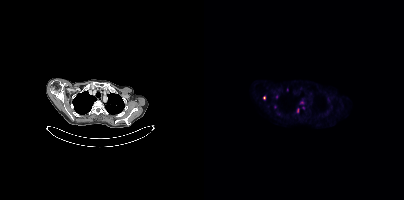
Coordinates are pixels of the whole 404×200 image, on the PET (right) panel. PSMA-avid tumor lesion bounding boxes (partial; 2 more foci not listed):
| # | x0 | y0 | x1 | y1 |
|---|---|---|---|---|
| 1 | 297 | 108 | 298 | 112 |
Small PSMA-avid foci (2 to 4 PET voxels across) near (center x, center y): (264, 97); (275, 106); (277, 96); (287, 89); (302, 102).
Left: CT. Right: PSMA PET, same axial level, 18F-PSMA tracer. Acquired on Siemens Biograph mCT Flow 20. Slice position z = -966 mm.